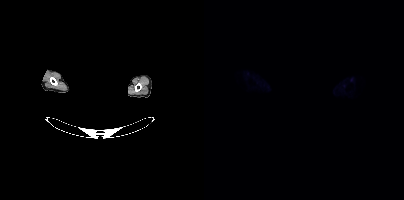
- de-identified by setting a box covering the face to black before release
- Two-panel axial: CT | PSMA PET, [18F]PSMA-1007 tracer
- acquired on Siemens Biograph mCT Flow 20
- slice 399 of 427
- PET matrix 200×200, 4.1 mm in-plane voxel size
Findings: No tumor lesions annotated on this slice.